Technique: Two-panel axial: CT | PSMA PET, 18F-PSMA tracer. acquired on Siemens Biograph mCT Flow 20. slice position z = -404 mm. PET matrix 200×200, 4.1 mm in-plane voxel size.
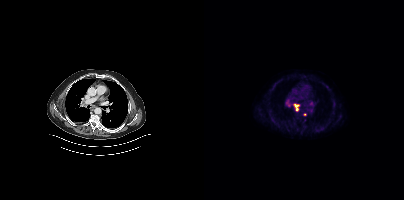
Findings: Coordinates are pixels of the whole 404×200 image, on the PET (right) panel. PSMA-avid tumor lesion bounding box (x0,y0,x1,y1): [294,104,299,111]. Small PSMA-avid focus (2 to 4 PET voxels across) near (center x, center y): (304, 114).